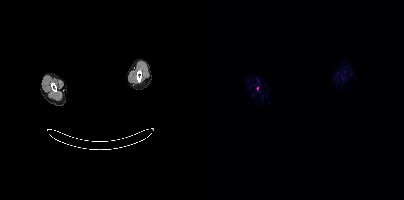
Facial anatomy redacted by setting a rectangular region of the head to black. Left: CT. Right: PSMA PET, same axial level, [18F]PSMA-1007 tracer. Coordinates are pixels of the whole 404×200 image, on the PET (right) panel. Small PSMA-avid focus (2 to 4 PET voxels across) near (center x, center y): (257, 88).